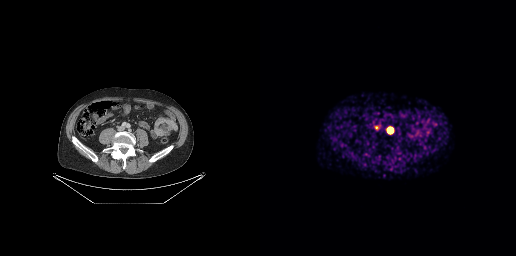
Coordinates are pixels of the whole 516×256 image, on the PET (right) panel. PSMA-avid tumor lesion bounding box (x0,y0,x1,y1): [388,128,392,132]. Small PSMA-avid focus (2 to 4 PET voxels across) near (center x, center y): (376, 127).